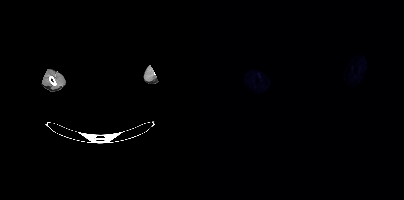
Technique: Left: CT. Right: PSMA PET, same axial level, 18F-PSMA tracer.
Note: The face region was removed for patient privacy by blanking a rectangle over the head.
Findings: No tumor lesions annotated on this slice.